modality: PSMA PET/CT | tracer: 18F | view: axial
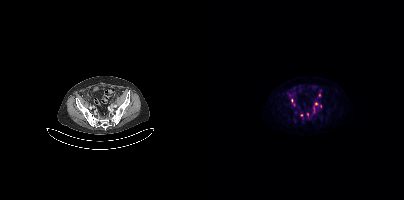
Coordinates are pixels of the whole 404×200 image, on the PET (right) panel. (showing 7 of 8 foci) PSMA-avid tumor lesion bounding boxes (x1, y1, x2, y2): x1=314 y1=102 x2=318 y2=105 | x1=313 y1=107 x2=314 y2=113. Small PSMA-avid foci (2 to 4 PET voxels across) near (center x, center y): (292, 100) | (301, 115) | (307, 114) | (320, 106) | (319, 94).